- Two-panel axial: CT | PSMA PET, 18F tracer
- PET matrix 168×168, 4.1 mm in-plane voxel size
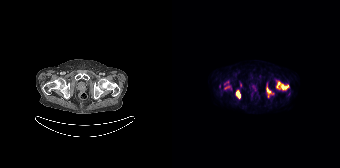
Findings: Coordinates are pixels of the whole 340×168 image, on the PET (right) panel. PSMA-avid tumor lesion bounding boxes (x0,y0,x1,y1): [276,81,289,90]; [266,84,273,97]; [236,90,240,98]; [224,84,231,89]. Small PSMA-avid focus (2 to 4 PET voxels across) near (center x, center y): (240, 84).